Technique: Two-panel axial: CT | PSMA PET, 18F-PSMA tracer.
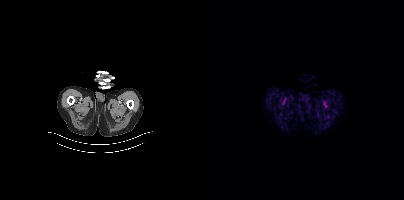
Findings: This slice has no annotated PSMA-avid lesion.